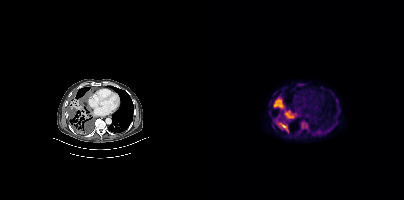
Technique: Left: CT. Right: PSMA PET, same axial level, 18F-PSMA tracer. acquired on Siemens Biograph mCT Flow 20. slice position z = -1166 mm. PET matrix 200×200, 4.1 mm in-plane voxel size.
Findings: Coordinates are pixels of the whole 404×200 image, on the PET (right) panel. PSMA-avid tumor lesion bounding boxes (x0, y0)-(x1, y1): (273, 97)-(293, 117) | (300, 120)-(308, 129) | (281, 124)-(288, 132) | (274, 119)-(278, 124). Small PSMA-avid focus (2 to 4 PET voxels across) near (center x, center y): (319, 132).